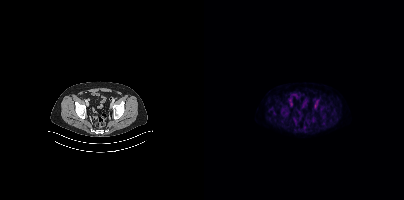
Technique: Two-panel axial: CT | PSMA PET, 18F tracer. acquired on Siemens Biograph mCT Flow 20. slice position z = -846 mm. PET matrix 200×200, 4.1 mm in-plane voxel size.
Findings: Coordinates are pixels of the whole 404×200 image, on the PET (right) panel. Small PSMA-avid focus (2 to 4 PET voxels across) near (center x, center y): (290, 99).